Technique: Paired axial CT (left) and PSMA PET (right), [18F]PSMA-1007 tracer. acquired on Siemens Biograph mCT Flow 20.
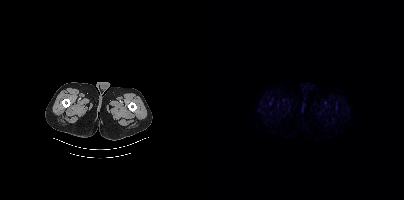
Findings: No PSMA-avid tumor lesions on this slice.